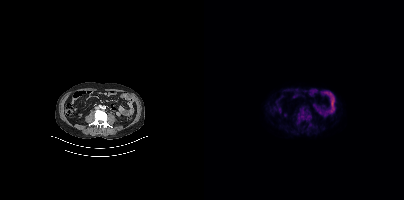
Paired axial CT (left) and PSMA PET (right), [18F]PSMA-1007 tracer. PET matrix 200×200, 4.1 mm in-plane voxel size. Coordinates are pixels of the whole 404×200 image, on the PET (right) panel. (showing 3 of 5 foci) Small PSMA-avid foci (2 to 4 PET voxels across) near (center x, center y): (302, 117) | (302, 112) | (308, 116).